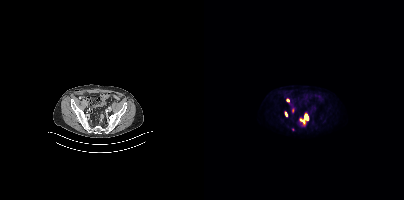
Coordinates are pixels of the whole 404×200 image, on the PET (right) panel. PSMA-avid tumor lesion bounding boxes (x0,y0,x1,y1): [299,113,308,125] [286,98,289,102] [285,111,287,116]. Small PSMA-avid foci (2 to 4 PET voxels across) near (center x, center y): (292, 129) (292, 110).